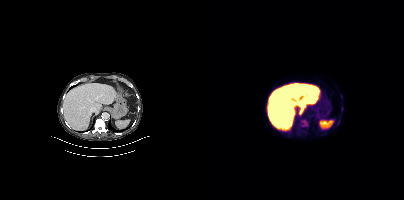
Paired axial CT (left) and PSMA PET (right), 18F-PSMA tracer. Acquired on Siemens Biograph mCT Flow 20. Slice 248 of 427. PET matrix 200×200, 4.1 mm in-plane voxel size.
Coordinates are pixels of the whole 404×200 image, on the PET (right) panel. PSMA-avid tumor lesion bounding boxes:
| # | x0 | y0 | x1 | y1 |
|---|---|---|---|---|
| 1 | 301 | 119 | 308 | 126 |
| 2 | 341 | 107 | 343 | 111 |
Small PSMA-avid focus (2 to 4 PET voxels across) near (center x, center y): (341, 96).